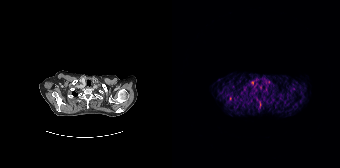
Coordinates are pixels of the whole 340×168 image, on the PET (right) panel. (showing 1 of 3 foci) Small PSMA-avid focus (2 to 4 PET voxels across) near (center x, center y): (230, 98).